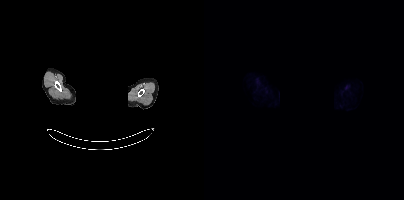
- Two-panel axial: CT | PSMA PET, 18F-PSMA tracer
- PET matrix 200×200, 4.1 mm in-plane voxel size
- privacy masking over the head, with the pixels inside a rectangle set to black
Findings: Negative for PSMA-avid disease on this slice.